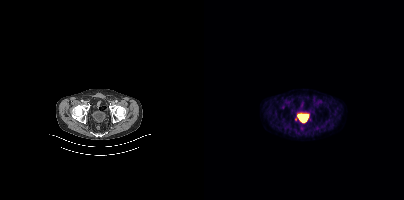
Only PSMA-avid lesion pieces thinner than 2 PET voxels on this slice (not listed).